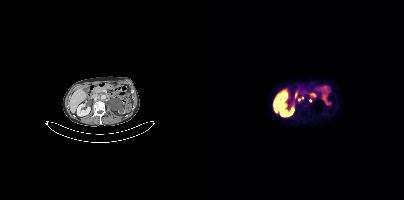
{"modality":"PSMA PET/CT","view":"axial","tracer":"18F-PSMA","image_size":[404,200],"boxes_on":"pet_panel","coord_format":"x0,y0,x1,y1","partial":true,"lesion_bboxes":[]}